Paired axial CT (left) and PSMA PET (right), 18F-PSMA tracer. Slice position z = -802 mm.
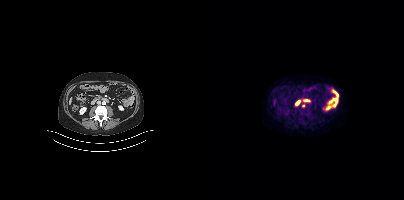
Coordinates are pixels of the whole 404×200 image, on the PET (right) panel. Small PSMA-avid focus (2 to 4 PET voxels across) near (center x, center y): (303, 105).